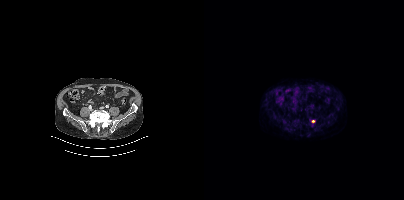
Paired axial CT (left) and PSMA PET (right), 18F tracer. Slice position z = -1412 mm. PET matrix 200×200, 4.1 mm in-plane voxel size. Coordinates are pixels of the whole 404×200 image, on the PET (right) panel. Small PSMA-avid focus (2 to 4 PET voxels across) near (center x, center y): (313, 121).